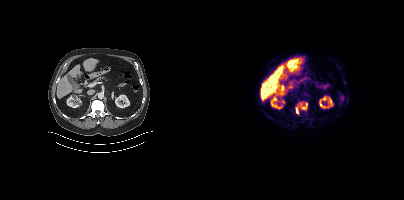
Left: CT. Right: PSMA PET, same axial level, 18F tracer. PET matrix 200×200, 4.1 mm in-plane voxel size.
Coordinates are pixels of the whole 404×200 image, on the PET (right) panel. PSMA-avid tumor lesion bounding boxes:
| # | x0 | y0 | x1 | y1 |
|---|---|---|---|---|
| 1 | 296 | 101 | 307 | 113 |